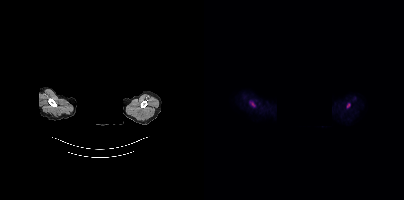
Coordinates are pixels of the whole 404×200 image, on the PET (right) panel. PSMA-avid tumor lesion bounding boxes (x1, y1, x2, y2): x1=250 y1=102 x2=255 y2=106; x1=347 y1=103 x2=349 y2=107.
de-identification: face masked with black rectangle | modality: PSMA PET/CT | tracer: 18F | view: axial